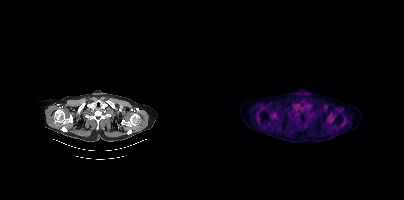
modality: PSMA PET/CT | tracer: [18F]PSMA-1007 | view: axial | PET matrix: 200×200
No tumor lesions annotated on this slice.